Left: CT. Right: PSMA PET, same axial level, [18F]PSMA-1007 tracer. Acquired on Siemens Biograph mCT Flow 20. PET matrix 200×200, 4.1 mm in-plane voxel size.
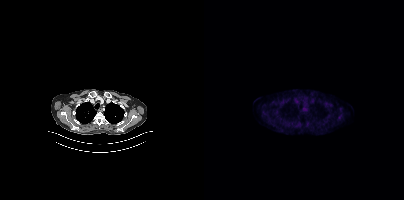
Coordinates are pixels of the whole 404×200 image, on the PET (right) panel. Small PSMA-avid focus (2 to 4 PET voxels across) near (center x, center y): (339, 117).